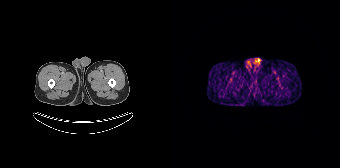
No PSMA-avid tumor lesions on this slice.